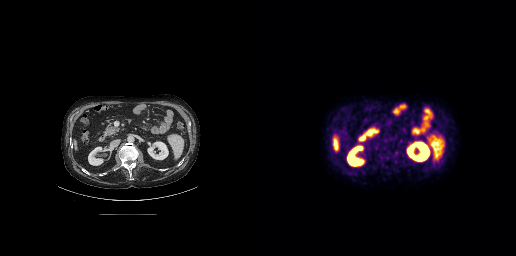
No tumor lesions annotated on this slice.